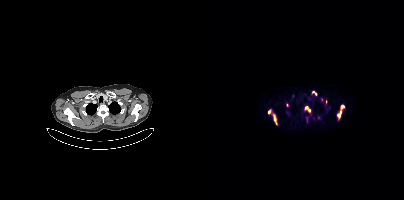
{"modality":"PSMA PET/CT","view":"axial","tracer":"18F","image_size":[404,200],"boxes_on":"pet_panel","coord_format":"x0,y0,x1,y1","partial":true,"lesion_bboxes":[[272,113,277,124],[337,111,341,118],[305,107,310,112],[312,91,316,94]],"small_foci_centers":[[342,106],[269,111],[287,105],[318,117]]}